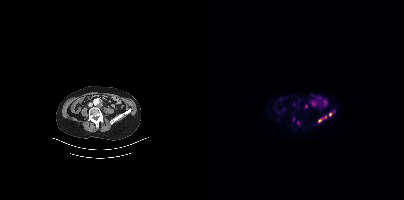
{"image_size":[404,200],"boxes_on":"pet_panel","coord_format":"x0,y0,x1,y1","partial":true,"lesion_bboxes":[[329,110,334,115]],"small_foci_centers":[[306,106],[321,120],[298,123],[325,116]],"modality":"PSMA PET/CT","view":"axial","tracer":"[68Ga]Ga-PSMA-11"}